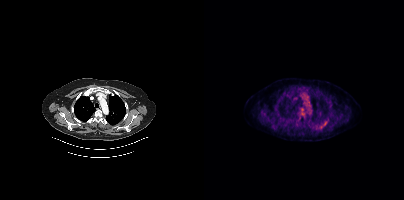
{"modality":"PSMA PET/CT","view":"axial","tracer":"[18F]PSMA-1007","image_size":[404,200],"boxes_on":"pet_panel","coord_format":"x0,y0,x1,y1","partial":true,"lesion_bboxes":[]}